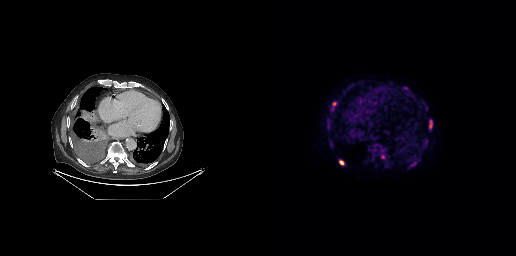
{"modality":"PSMA PET/CT","view":"axial","tracer":"18F","image_size":[516,256],"boxes_on":"pet_panel","coord_format":"x0,y0,x1,y1","lesion_bboxes":[[429,120,432,129],[339,160,344,165],[332,102,336,105],[411,162,415,165]]}